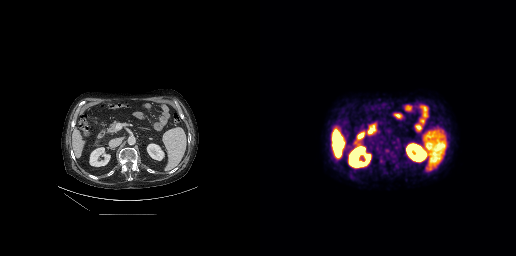
Negative for PSMA-avid disease on this slice.